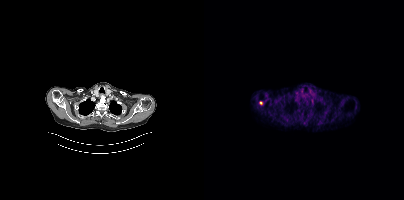
Two-panel axial: CT | PSMA PET, 18F tracer. Acquired on Siemens Biograph mCT Flow 20. Slice 348 of 427. Coordinates are pixels of the whole 404×200 image, on the PET (right) panel. Small PSMA-avid focus (2 to 4 PET voxels across) near (center x, center y): (260, 102).